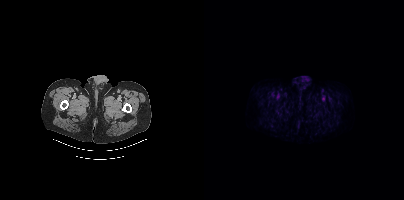
modality: PSMA PET/CT | tracer: [18F]PSMA-1007 | view: axial | PET matrix: 200×200
This slice has no annotated PSMA-avid lesion.